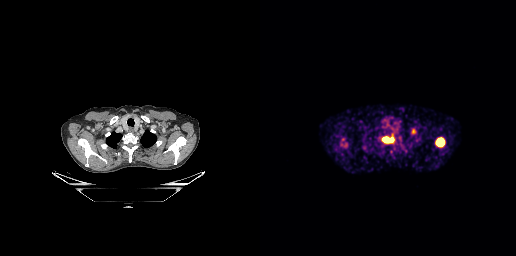
Paired axial CT (left) and PSMA PET (right), 68Ga-PSMA tracer. Slice 218 of 263. Coordinates are pixels of the whole 516×256 image, on the PET (right) panel. (showing 3 of 4 foci) PSMA-avid tumor lesion bounding boxes (x0, y0)-(x1, y1): (382, 137)-(393, 142) / (436, 138)-(444, 146). Small PSMA-avid focus (2 to 4 PET voxels across) near (center x, center y): (413, 132).